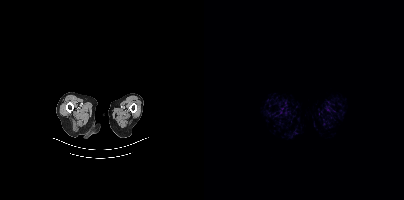
modality: PSMA PET/CT | tracer: 68Ga | view: axial
No PSMA-avid tumor lesions on this slice.